modality: PSMA PET/CT | tracer: 18F-PSMA | view: axial
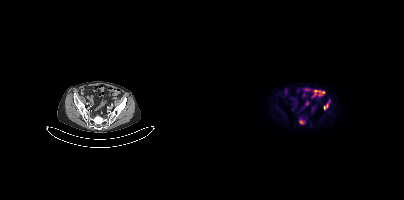
Coordinates are pixels of the whole 404×200 image, on the PET (right) panel. PSMA-avid tumor lesion bounding boxes (x1, y1, x2, y2): x1=299 y1=118 x2=305 y2=124 | x1=324 y1=103 x2=328 y2=108.